Paired axial CT (left) and PSMA PET (right), [18F]PSMA-1007 tracer.
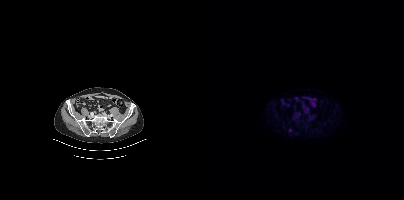
Coordinates are pixels of the whole 404×200 image, on the PET (right) panel. Small PSMA-avid focus (2 to 4 PET voxels across) near (center x, center y): (290, 129).